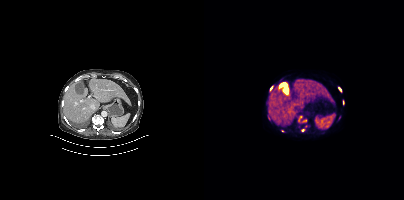
Coordinates are pixels of the whole 404×200 image, on the PET (right) panel. (showing 5 of 7 foci) PSMA-avid tumor lesion bounding boxes (x0, y0)-(x1, y1): (338, 87)-(341, 92); (270, 86)-(272, 90). Small PSMA-avid foci (2 to 4 PET voxels across) near (center x, center y): (303, 130); (300, 116); (282, 130). Paired axial CT (left) and PSMA PET (right), 18F tracer.